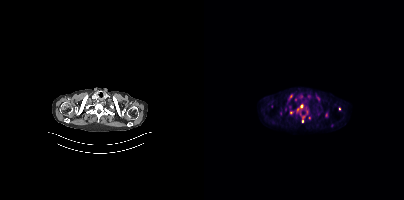
Paired axial CT (left) and PSMA PET (right), 18F tracer. PET matrix 200×200, 4.1 mm in-plane voxel size. Coordinates are pixels of the whole 404×200 image, on the PET (right) panel. (showing 6 of 8 foci) PSMA-avid tumor lesion bounding box (x1, y1, x2, y2): x1=296 y1=104 x2=308 y2=122. Small PSMA-avid foci (2 to 4 PET voxels across) near (center x, center y): (291, 112); (317, 97); (285, 109); (280, 113); (309, 117).